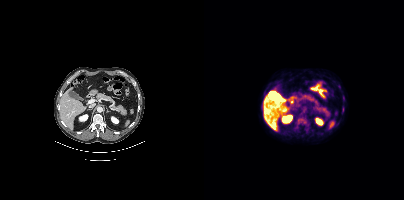
{"modality":"PSMA PET/CT","view":"axial","tracer":"18F-PSMA","image_size":[404,200],"boxes_on":"pet_panel","coord_format":"x0,y0,x1,y1","psma_avid_lesions":false}